modality: PSMA PET/CT | tracer: [18F]PSMA-1007 | view: axial | PET matrix: 200×200
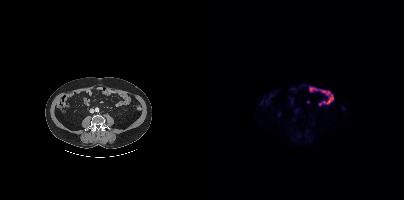
Negative for PSMA-avid disease on this slice.